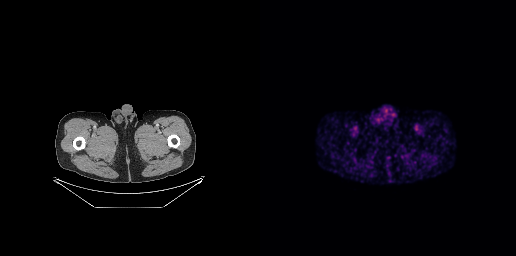
This slice has no annotated PSMA-avid lesion.